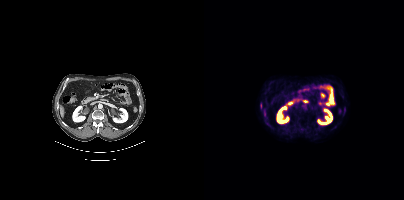
{"image_size":[404,200],"boxes_on":"pet_panel","coord_format":"x0,y0,x1,y1","psma_avid_lesions":false,"modality":"PSMA PET/CT","view":"axial","tracer":"18F"}